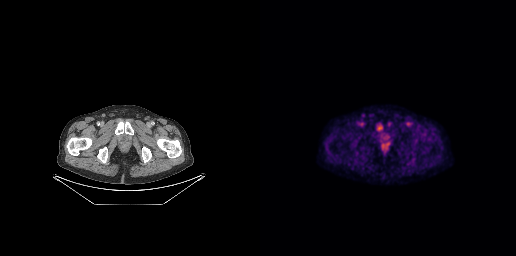
- Two-panel axial: CT | PSMA PET, 18F-PSMA tracer
- slice position z = -680 mm
Findings: Coordinates are pixels of the whole 516×256 image, on the PET (right) panel. (showing 2 of 3 foci) PSMA-avid tumor lesion bounding box (x0, y0)-(x1, y1): (377, 123)-(382, 129). Small PSMA-avid focus (2 to 4 PET voxels across) near (center x, center y): (388, 142).